Paired axial CT (left) and PSMA PET (right), 18F tracer. Acquired on Siemens Biograph mCT Flow 20. Slice 328 of 401. PET matrix 200×200, 4.1 mm in-plane voxel size.
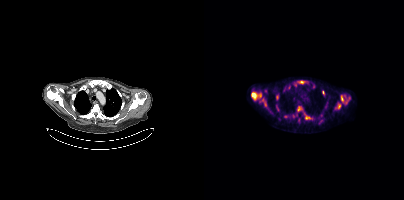
Coordinates are pixels of the whole 404×200 image, on the PET (right) panel. PSMA-avid tumor lesion bounding boxes (partial; 2 more foci not listed):
| # | x0 | y0 | x1 | y1 |
|---|---|---|---|---|
| 1 | 251 | 92 | 261 | 99 |
| 2 | 298 | 80 | 305 | 84 |
| 3 | 305 | 114 | 310 | 119 |
| 4 | 341 | 95 | 343 | 102 |
| 5 | 337 | 103 | 340 | 108 |
| 6 | 264 | 103 | 267 | 107 |
Small PSMA-avid foci (2 to 4 PET voxels across) near (center x, center y): (298, 107); (323, 92); (277, 95); (347, 101); (285, 116).